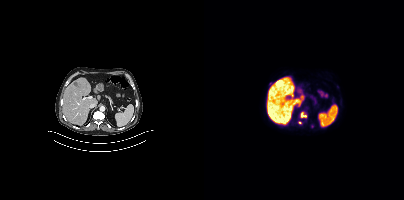
Coordinates are pixels of the whole 404×200 image, on the PET (right) panel. PSMA-avid tumor lesion bounding box (x0,y0,x1,y1): [300,112,306,117]. Small PSMA-avid focus (2 to 4 PET voxels across) near (center x, center y): (299, 122).